Technique: Left: CT. Right: PSMA PET, same axial level, [18F]PSMA-1007 tracer. slice 279 of 433. PET matrix 200×200, 4.1 mm in-plane voxel size.
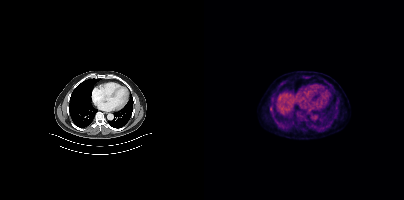
Findings: Coordinates are pixels of the whole 404×200 image, on the PET (right) panel. PSMA-avid tumor lesion bounding box (x0,y0,x1,y1): [270,107,272,111].